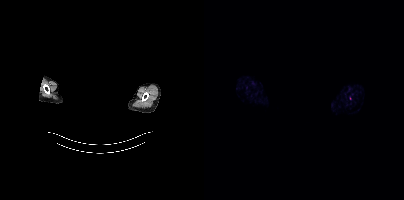
The face region was removed for patient privacy by blanking a rectangle over the head. Two-panel axial: CT | PSMA PET, 68Ga-PSMA tracer. Negative for PSMA-avid disease on this slice.